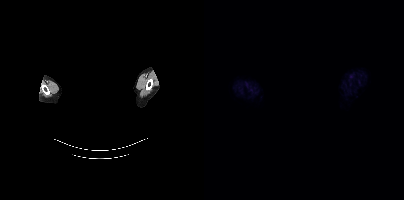
{"modality":"PSMA PET/CT","view":"axial","tracer":"[18F]PSMA-1007","image_size":[404,200],"boxes_on":"pet_panel","coord_format":"x0,y0,x1,y1","psma_avid_lesions":false,"de-identification":"privacy mask over head"}